Technique: Left: CT. Right: PSMA PET, same axial level, 18F tracer. slice position z = -12 mm.
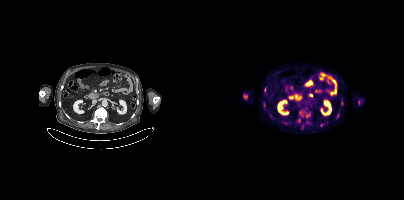
Findings: Coordinates are pixels of the whole 404×200 image, on the PET (right) panel. (showing 6 of 9 foci) PSMA-avid tumor lesion bounding box (x0, y0)-(x1, y1): (341, 100)-(343, 104). Small PSMA-avid foci (2 to 4 PET voxels across) near (center x, center y): (265, 89); (264, 104); (321, 125); (302, 127); (307, 115).